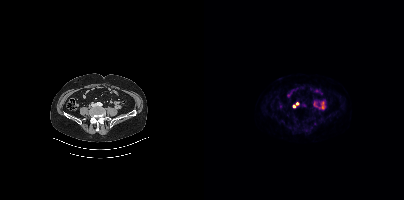
modality: PSMA PET/CT | tracer: 18F | view: axial
Coordinates are pixels of the whole 404×200 image, on the PET (right) panel. Small PSMA-avid foci (2 to 4 PET voxels across) near (center x, center y): (293, 106), (297, 103).